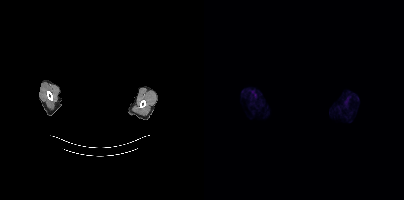
- any black rectangle over the head is a privacy mask, not anatomy
- Paired axial CT (left) and PSMA PET (right), 18F tracer
Findings: Negative for PSMA-avid disease on this slice.